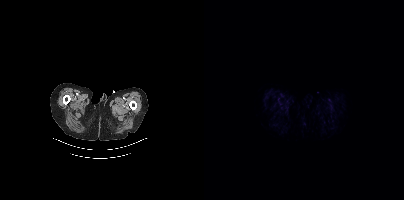
{"modality":"PSMA PET/CT","view":"axial","tracer":"18F","image_size":[404,200],"boxes_on":"pet_panel","coord_format":"x0,y0,x1,y1","psma_avid_lesions":false}